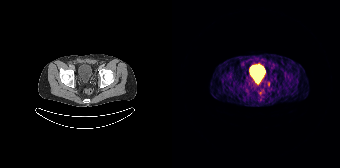
Coordinates are pixels of the whole 340×168 image, on the PET (right) panel. Small PSMA-avid focus (2 to 4 PET voxels across) near (center x, center y): (268, 83).